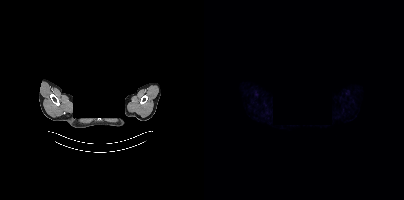
Head region blanked for anonymization (face removed).
Negative for PSMA-avid disease on this slice.